- Left: CT. Right: PSMA PET, same axial level, [18F]PSMA-1007 tracer
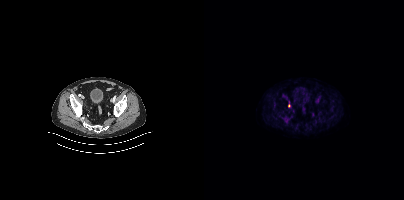
Findings: Coordinates are pixels of the whole 404×200 image, on the PET (right) panel. Small PSMA-avid focus (2 to 4 PET voxels across) near (center x, center y): (288, 105).